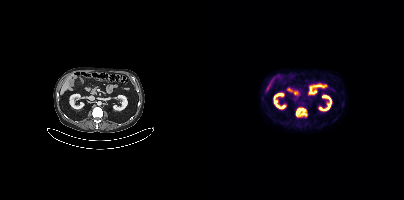
Coordinates are pixels of the whole 404×200 image, on the PET (right) panel. PSMA-avid tumor lesion bounding box (x0,y0,x1,y1): [296,108,306,116].